modality: PSMA PET/CT | tracer: 18F-PSMA | view: axial
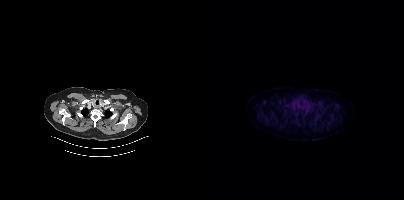
Negative for PSMA-avid disease on this slice.